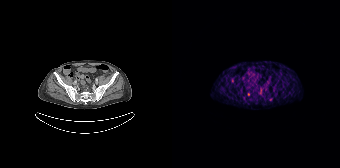
Two-panel axial: CT | PSMA PET, 68Ga-PSMA tracer. Acquired on Siemens Biograph 64-4R TruePoint. Slice 62 of 195. Coordinates are pixels of the whole 340×168 image, on the PET (right) panel. Small PSMA-avid focus (2 to 4 PET voxels across) near (center x, center y): (248, 94).